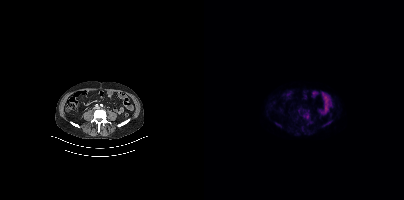
Left: CT. Right: PSMA PET, same axial level, 18F-PSMA tracer. Slice position z = -696 mm. Coordinates are pixels of the whole 404×200 image, on the PET (right) panel. PSMA-avid tumor lesion bounding boxes (x0,y0,x1,y1): [324,121,331,125]; [276,123,280,126].